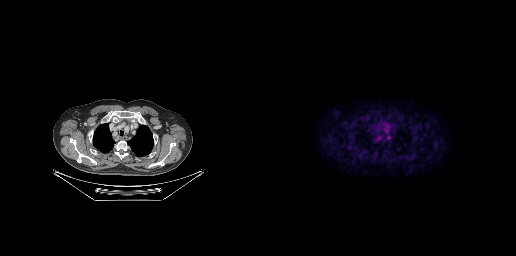
No tumor lesions annotated on this slice.